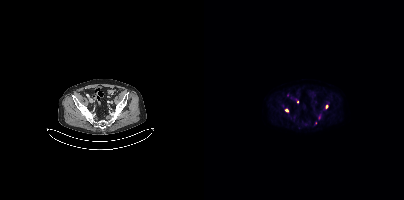
{"image_size":[404,200],"boxes_on":"pet_panel","coord_format":"x0,y0,x1,y1","partial":true,"lesion_bboxes":[[325,104,328,108]],"small_foci_centers":[[297,101]],"modality":"PSMA PET/CT","view":"axial","tracer":"18F"}